Paired axial CT (left) and PSMA PET (right), [18F]PSMA-1007 tracer. Acquired on Siemens Biograph mCT Flow 20. Slice position z = -1559 mm. PET matrix 200×200, 4.1 mm in-plane voxel size.
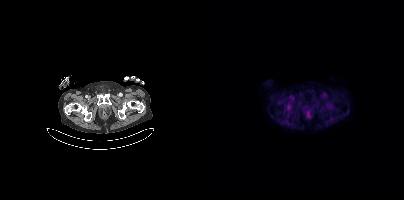
No tumor lesions annotated on this slice.